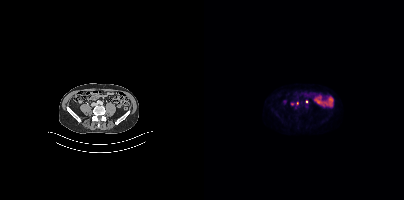
Technique: Two-panel axial: CT | PSMA PET, 18F tracer. acquired on Siemens Biograph mCT Flow 20. PET matrix 200×200, 4.1 mm in-plane voxel size.
Findings: Coordinates are pixels of the whole 404×200 image, on the PET (right) panel. Small PSMA-avid foci (2 to 4 PET voxels across) near (center x, center y): (292, 104) | (306, 101) | (297, 103).